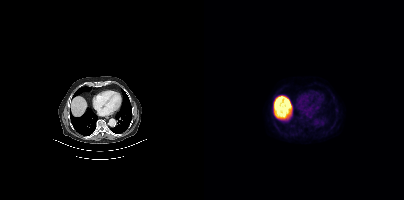
Findings: Negative for PSMA-avid disease on this slice.
Technique: Two-panel axial: CT | PSMA PET, 18F-PSMA tracer.